Paired axial CT (left) and PSMA PET (right), [18F]PSMA-1007 tracer. Slice position z = -950 mm. PET matrix 200×200, 4.1 mm in-plane voxel size.
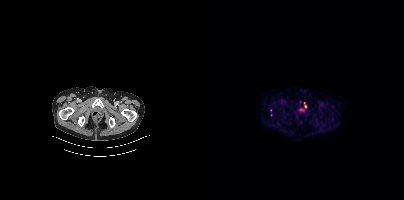
Coordinates are pixels of the whole 404×200 image, on the PET (right) panel. (showing 1 of 4 foci) Small PSMA-avid focus (2 to 4 PET voxels across) near (center x, center y): (305, 106).